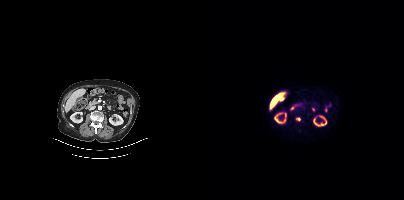
Coordinates are pixels of the whole 404×200 image, on the PET (right) panel. PSMA-avid tumor lesion bounding box (x0,y0,x1,y1): [295,117,300,121]. Two-panel axial: CT | PSMA PET, 18F-PSMA tracer. Slice position z = -724 mm.